modality: PSMA PET/CT | tracer: 18F-PSMA | view: axial
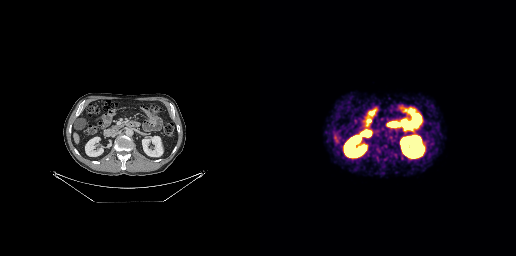
Coordinates are pixels of the whole 516×256 image, on the PET (right) panel. PSMA-avid tumor lesion bounding box (x1, y1, x2, y2): x1=381 y1=145 x2=387 y2=148.